modality: PSMA PET/CT | tracer: 18F-PSMA | view: axial
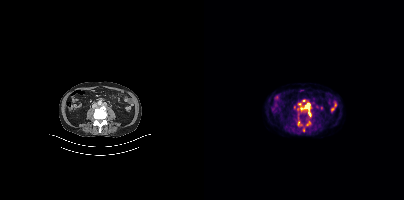
Coordinates are pixels of the whole 404×200 image, on the PET (right) panel. (showing 3 of 4 foci) PSMA-avid tumor lesion bounding boxes (x0,y0,x1,y1): [306,103,309,108], [308,111,311,116]. Small PSMA-avid focus (2 to 4 PET voxels across) near (center x, center y): (298, 123).